Paired axial CT (left) and PSMA PET (right), 18F tracer. PET matrix 200×200, 4.1 mm in-plane voxel size.
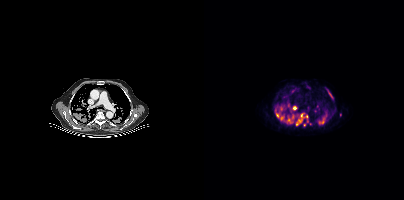
Coordinates are pixels of the whole 404×200 image, on the PET (right) panel. (showing 12 of 13 foci) PSMA-avid tumor lesion bounding boxes (x1, y1, x2, y2): x1=275 y1=110 x2=284 y2=120 | x1=288 y1=103 x2=296 y2=110 | x1=296 y1=119 x2=302 y2=125 | x1=288 y1=114 x2=294 y2=120 | x1=319 y1=118 x2=324 y2=123 | x1=328 y1=90 x2=333 y2=98 | x1=301 y1=113 x2=302 y2=117. Small PSMA-avid foci (2 to 4 PET voxels across) near (center x, center y): (281, 108) | (306, 116) | (317, 106) | (340, 114) | (304, 124).